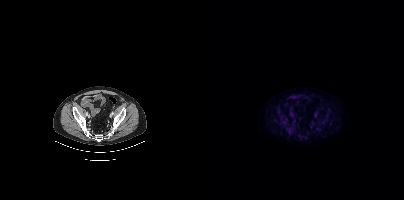
Negative for PSMA-avid disease on this slice.